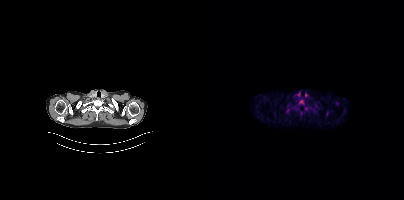
Coordinates are pixels of the whole 404×200 image, on the PET (right) panel. Small PSMA-avid focus (2 to 4 PET voxels across) near (center x, center y): (327, 113).